- Two-panel axial: CT | PSMA PET, 18F-PSMA tracer
- slice 136 of 427
- PET matrix 200×200, 4.1 mm in-plane voxel size
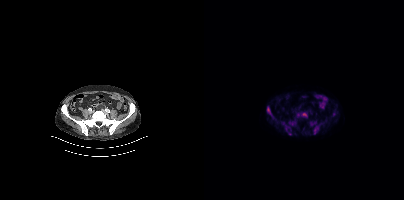
Findings: Coordinates are pixels of the whole 404×200 image, on the PET (right) panel. PSMA-avid tumor lesion bounding boxes (x0, y0)-(x1, y1): (310, 121)-(321, 134) | (281, 122)-(291, 134) | (297, 112)-(307, 117) | (266, 107)-(275, 119) | (288, 121)-(295, 125). Small PSMA-avid focus (2 to 4 PET voxels across) near (center x, center y): (334, 114).